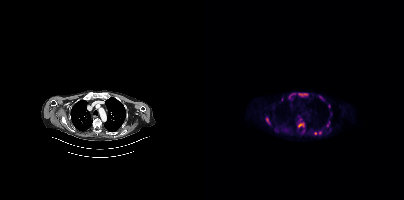
Paired axial CT (left) and PSMA PET (right), [18F]PSMA-1007 tracer. Slice position z = -926 mm. Coordinates are pixels of the whole 404×200 image, on the PET (right) panel. (showing 9 of 12 foci) PSMA-avid tumor lesion bounding boxes (x0,y0,x1,y1): [297,118,304,127] [298,93,308,96] [288,93,293,99] [314,131,321,134] [266,117,270,124] [326,121,330,126] [319,96,324,100]. Small PSMA-avid foci (2 to 4 PET voxels across) near (center x, center y): (282, 99) (303, 130).